Technique: Left: CT. Right: PSMA PET, same axial level, [18F]PSMA-1007 tracer. PET matrix 200×200, 4.1 mm in-plane voxel size.
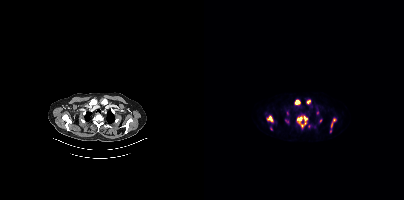
Findings: Coordinates are pixels of the whole 404×200 image, on the PET (right) panel. (showing 6 of 8 foci) PSMA-avid tumor lesion bounding boxes (x0,y0,x1,y1): [297,116,307,127]; [267,116,272,121]; [295,100,299,104]; [331,118,335,127]. Small PSMA-avid foci (2 to 4 PET voxels across) near (center x, center y): (308, 102); (270, 128).